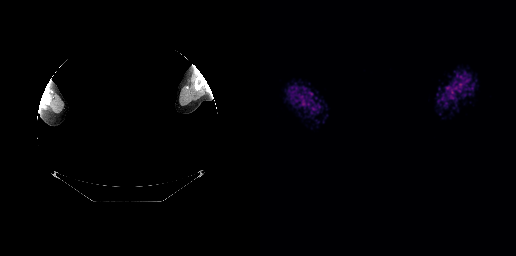
Findings: Negative for PSMA-avid disease on this slice.
- Paired axial CT (left) and PSMA PET (right), 18F tracer
- acquired on GE Discovery 690
- slice position z = -167 mm
- PET matrix 256×256, 2.7 mm in-plane voxel size
- an anonymization step blacked out a rectangle over the head in this scan